modality: PSMA PET/CT | tracer: 18F-PSMA | view: axial
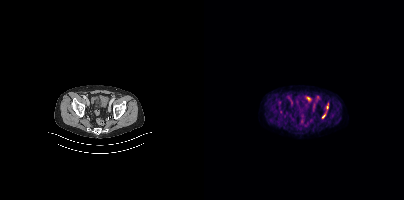
Coordinates are pixels of the whole 404×200 image, on the PET (right) panel. PSMA-avid tumor lesion bounding boxes (x0,y0,x1,y1): [326,103,328,109]; [322,114,325,118].